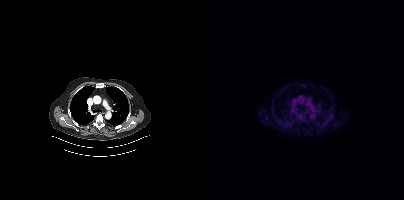
No tumor lesions annotated on this slice.